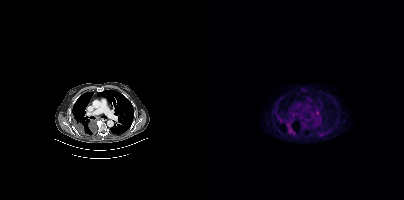
{"modality":"PSMA PET/CT","view":"axial","tracer":"18F-PSMA","image_size":[404,200],"boxes_on":"pet_panel","coord_format":"x0,y0,x1,y1","lesion_bboxes":[[286,123,294,133]]}